Two-panel axial: CT | PSMA PET, 18F-PSMA tracer.
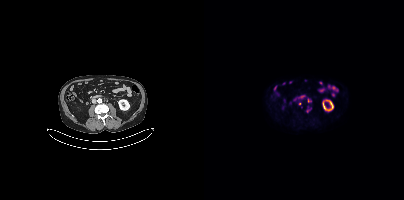
Coordinates are pixels of the whole 404×200 image, on the PET (right) panel. (showing 2 of 3 foci) Small PSMA-avid foci (2 to 4 PET voxels across) near (center x, center y): (309, 100); (299, 103).